Two-panel axial: CT | PSMA PET, 18F-PSMA tracer. Acquired on Siemens Biograph mCT Flow 20.
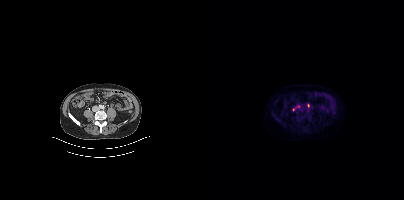
Coordinates are pixels of the whole 404×200 image, on the PET (right) panel. (showing 1 of 2 foci) Small PSMA-avid focus (2 to 4 PET voxels across) near (center x, center y): (308, 105).